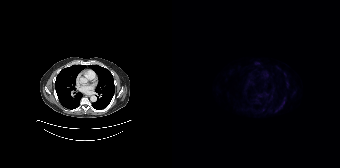
Findings: Only PSMA-avid lesion pieces thinner than 2 PET voxels on this slice (not listed).
- Paired axial CT (left) and PSMA PET (right), [18F]PSMA-1007 tracer
- slice position z = -720 mm